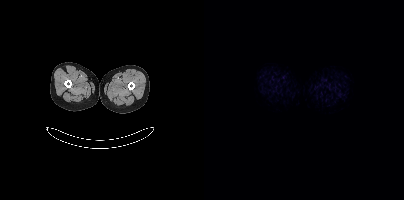
Left: CT. Right: PSMA PET, same axial level, [18F]PSMA-1007 tracer. PET matrix 200×200, 4.1 mm in-plane voxel size. Negative for PSMA-avid disease on this slice.